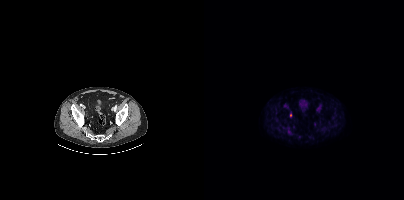
Two-panel axial: CT | PSMA PET, 18F-PSMA tracer. Slice position z = -948 mm. Coordinates are pixels of the whole 404×200 image, on the PET (right) panel. Small PSMA-avid focus (2 to 4 PET voxels across) near (center x, center y): (290, 114).